- face de-identified by blanking a block of the head
- Paired axial CT (left) and PSMA PET (right), [18F]PSMA-1007 tracer
- acquired on Siemens Biograph mCT Flow 20
- PET matrix 200×200, 4.1 mm in-plane voxel size
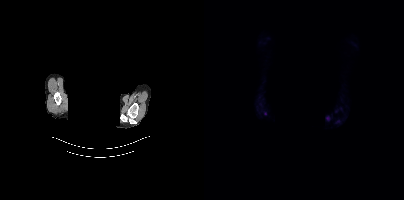
Findings: Coordinates are pixels of the whole 404×200 image, on the PET (right) panel. Small PSMA-avid foci (2 to 4 PET voxels across) near (center x, center y): (327, 118) / (265, 113).